Technique: Left: CT. Right: PSMA PET, same axial level, 18F-PSMA tracer. slice 175 of 423. PET matrix 200×200, 4.1 mm in-plane voxel size.
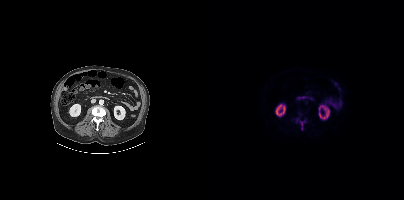
Findings: Coordinates are pixels of the whole 404×200 image, on the PET (right) panel. PSMA-avid tumor lesion bounding box (x1, y1, x2, y2): x1=300 y1=120 x2=305 y2=130. Small PSMA-avid focus (2 to 4 PET voxels across) near (center x, center y): (297, 119).